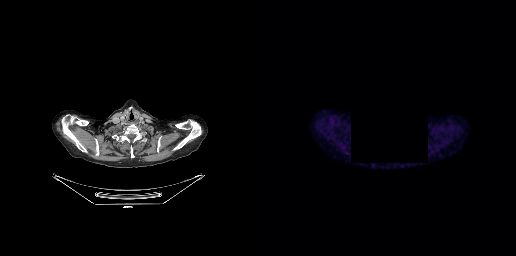
Findings: Negative for PSMA-avid disease on this slice.
- part of this slice was blanked for de-identification
- Two-panel axial: CT | PSMA PET, [18F]PSMA-1007 tracer
- slice 231 of 263